Paired axial CT (left) and PSMA PET (right), 68Ga tracer. Slice position z = -750 mm. PET matrix 168×168, 4.1 mm in-plane voxel size.
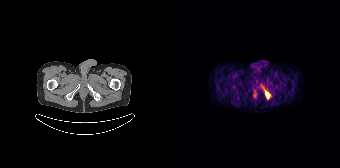
Coordinates are pixels of the whole 340×168 image, on the PET (right) panel. PSMA-avid tumor lesion bounding boxes:
| # | x0 | y0 | x1 | y1 |
|---|---|---|---|---|
| 1 | 261 | 85 | 271 | 98 |